Two-panel axial: CT | PSMA PET, 18F tracer. PET matrix 256×256, 2.7 mm in-plane voxel size.
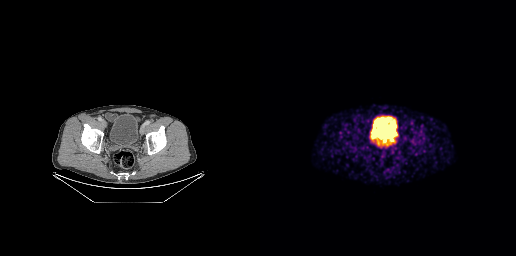
Negative for PSMA-avid disease on this slice.